Two-panel axial: CT | PSMA PET, 18F-PSMA tracer. Acquired on Siemens Biograph mCT Flow 20.
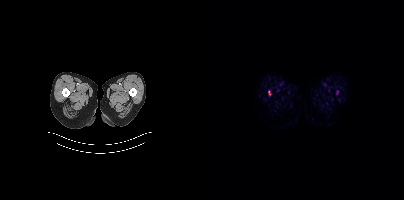
Coordinates are pixels of the whole 404×200 image, on the PET (right) panel. Small PSMA-avid focus (2 to 4 PET voxels across) near (center x, center y): (269, 92).